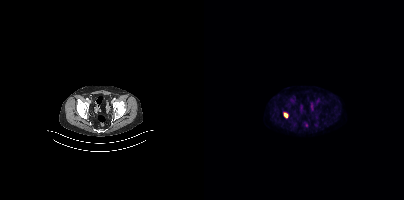
{"image_size":[404,200],"boxes_on":"pet_panel","coord_format":"x0,y0,x1,y1","lesion_bboxes":[[284,113,287,117]],"modality":"PSMA PET/CT","view":"axial","tracer":"[18F]PSMA-1007"}